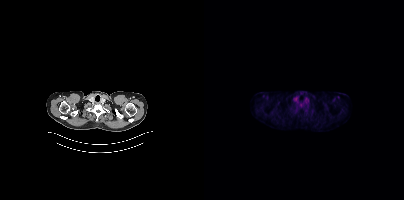
No PSMA-avid tumor lesions on this slice. Two-panel axial: CT | PSMA PET, 18F tracer. PET matrix 200×200, 4.1 mm in-plane voxel size.